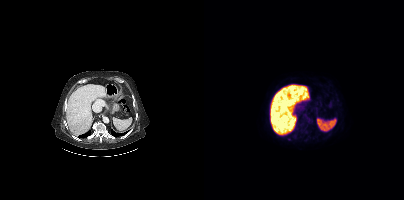
No tumor lesions annotated on this slice. Paired axial CT (left) and PSMA PET (right), 18F tracer.